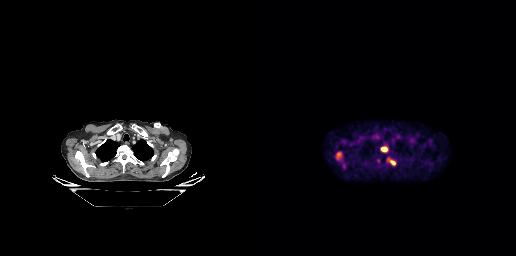
Coordinates are pixels of the whole 516×256 image, on the PET (right) panel. PSMA-avid tumor lesion bounding boxes (x1, y1, x2, y2): x1=336 y1=152 x2=341 y2=160; x1=387 y1=158 x2=395 y2=165; x1=381 y1=148 x2=387 y2=151.